Left: CT. Right: PSMA PET, same axial level, 18F tracer.
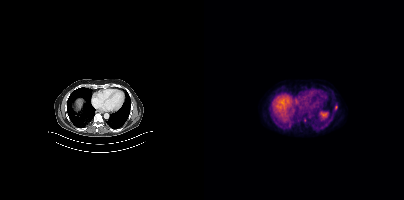
Coordinates are pixels of the whole 404×200 image, on the PET (right) panel. Small PSMA-avid foci (2 to 4 PET voxels across) near (center x, center y): (336, 106); (305, 119).